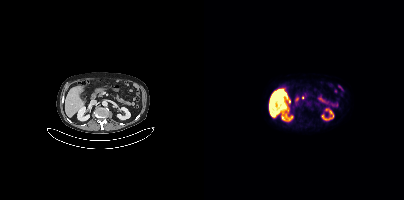
This slice has no annotated PSMA-avid lesion.